- Left: CT. Right: PSMA PET, same axial level, [18F]PSMA-1007 tracer
- acquired on Siemens Biograph mCT Flow 20
- slice 264 of 413
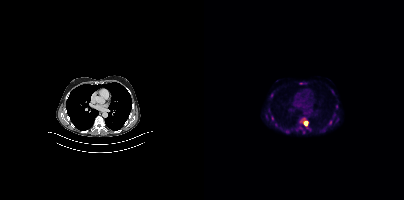
Findings: Coordinates are pixels of the whole 404×200 image, on the PET (right) panel. (showing 6 of 8 foci) PSMA-avid tumor lesion bounding boxes (x0,y0,x1,y1): [303,120,308,126] [299,82,306,84]. Small PSMA-avid foci (2 to 4 PET voxels across) near (center x, center y): (272, 95) (334, 115) (337, 119) (336, 106).